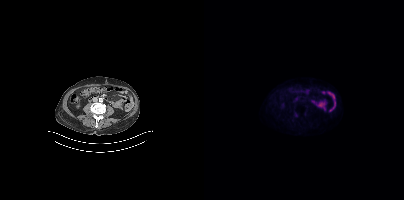
Technique: Two-panel axial: CT | PSMA PET, 18F tracer. slice 137 of 383.
Findings: No PSMA-avid tumor lesions on this slice.